Two-panel axial: CT | PSMA PET, [18F]PSMA-1007 tracer. PET matrix 200×200, 4.1 mm in-plane voxel size.
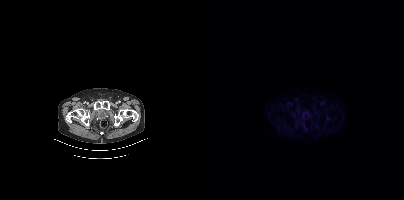
This slice has no annotated PSMA-avid lesion.